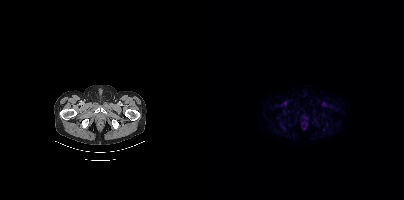
Technique: Two-panel axial: CT | PSMA PET, 18F tracer. PET matrix 200×200, 4.1 mm in-plane voxel size.
Findings: Negative for PSMA-avid disease on this slice.